Paired axial CT (left) and PSMA PET (right), 18F-PSMA tracer. Acquired on Siemens Biograph mCT Flow 20. Slice 135 of 389.
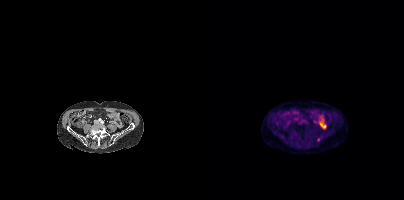
Coordinates are pixels of the whole 404×200 image, on the PET (right) panel. Small PSMA-avid focus (2 to 4 PET voxels across) near (center x, center y): (318, 139).